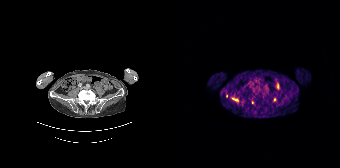
Coordinates are pixels of the whole 340×168 image, on the PET (right) panel. (showing 3 of 4 foci) PSMA-avid tumor lesion bounding box (x1, y1, x2, y2): x1=232 y1=98 x2=237 y2=100. Small PSMA-avid foci (2 to 4 PET voxels across) near (center x, center y): (226, 95) / (274, 99).